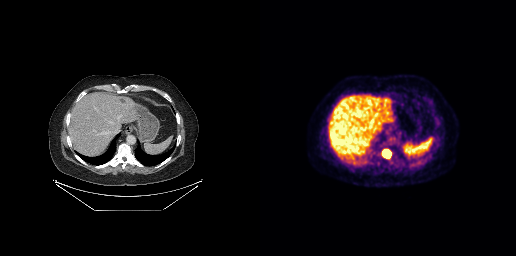
Coordinates are pixels of the whole 516×256 image, on the PET (right) panel. PSMA-avid tumor lesion bounding box (x1, y1, x2, y2): x1=383 y1=150 x2=389 y2=157. Left: CT. Right: PSMA PET, same axial level, 18F-PSMA tracer. Slice position z = -520 mm.